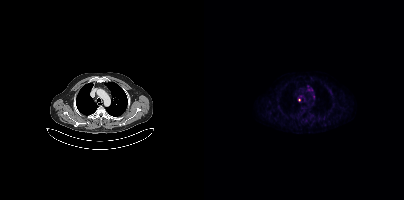
Two-panel axial: CT | PSMA PET, 18F-PSMA tracer. Slice 338 of 433. Coordinates are pixels of the whole 404×200 image, on the PET (right) panel. (showing 3 of 4 foci) PSMA-avid tumor lesion bounding box (x1, y1, x2, y2): x1=308 y1=88 x2=312 y2=90. Small PSMA-avid foci (2 to 4 PET voxels across) near (center x, center y): (299, 100); (300, 96).